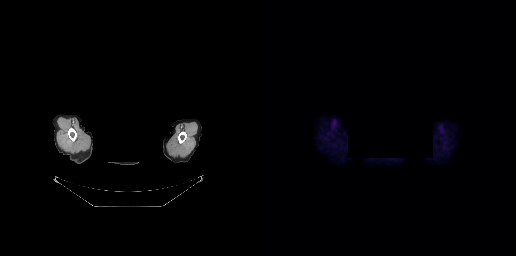
Technique: Paired axial CT (left) and PSMA PET (right), 18F tracer. PET matrix 256×256, 2.7 mm in-plane voxel size.
Note: Facial anatomy redacted by setting a rectangular region of the head to black.
Findings: This slice has no annotated PSMA-avid lesion.